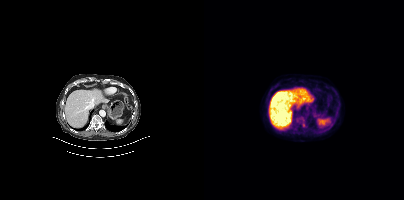
modality: PSMA PET/CT | tracer: [18F]PSMA-1007 | view: axial
Coordinates are pixels of the whole 404×200 image, on the PET (right) panel. PSMA-avid tumor lesion bounding box (x1, y1, x2, y2): x1=300 y1=120 x2=306 y2=127.